Two-panel axial: CT | PSMA PET, 68Ga-PSMA tracer. Slice position z = -858 mm. PET matrix 168×168, 4.1 mm in-plane voxel size.
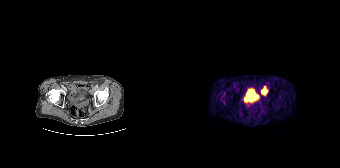
Coordinates are pixels of the whole 340×168 image, on the PET (right) panel. PSMA-avid tumor lesion bounding box (x1, y1, x2, y2): x1=261 y1=89 x2=266 y2=93.